- Left: CT. Right: PSMA PET, same axial level, [68Ga]Ga-PSMA-11 tracer
- PET matrix 168×168, 4.1 mm in-plane voxel size
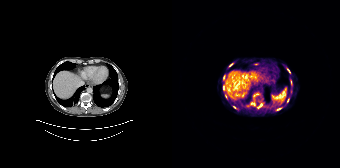
Findings: Coordinates are pixels of the whole 340×168 image, on the PET (right) panel. (showing 9 of 13 foci) PSMA-avid tumor lesion bounding boxes (x0, y0)-(x1, y1): (276, 108)-(281, 110) | (258, 104)-(262, 107). Small PSMA-avid foci (2 to 4 PET voxels across) near (center x, center y): (226, 96) | (223, 87) | (288, 70) | (223, 77) | (230, 65) | (287, 101) | (234, 107).